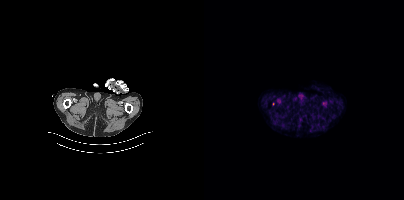
{"modality":"PSMA PET/CT","view":"axial","tracer":"18F-PSMA","image_size":[404,200],"boxes_on":"pet_panel","coord_format":"x0,y0,x1,y1","partial":true,"lesion_bboxes":[]}